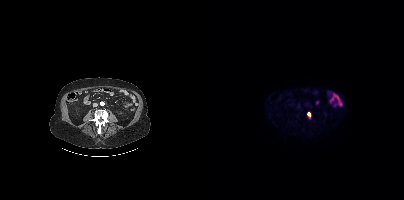
Coordinates are pixels of the whole 404×200 image, on the PET (right) panel. Small PSMA-avid focus (2 to 4 PET voxels across) near (center x, center y): (309, 114).
modality: PSMA PET/CT | tracer: 18F | view: axial | PET matrix: 200×200